Left: CT. Right: PSMA PET, same axial level, [18F]PSMA-1007 tracer. PET matrix 200×200, 4.1 mm in-plane voxel size.
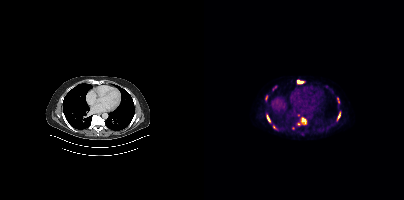
Coordinates are pixels of the whole 404×200 image, on the PET (right) panel. (showing 5 of 11 foci) PSMA-avid tumor lesion bounding boxes (x0,y0,x1,y1): [301,117,306,124], [297,80,303,83], [267,115,270,121], [338,112,340,118]. Small PSMA-avid focus (2 to 4 PET voxels across) near (center x, center y): (299, 124).